modality: PSMA PET/CT | tracer: 18F-PSMA | view: axial | PET matrix: 200×200
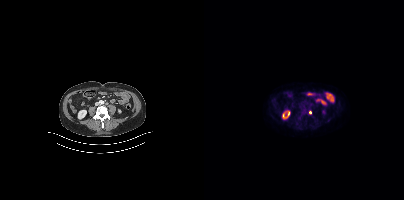
Coordinates are pixels of the whole 404×200 image, on the PET (right) panel. Small PSMA-avid focus (2 to 4 PET voxels across) near (center x, center y): (310, 112).